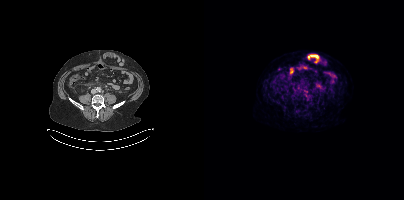
{"modality":"PSMA PET/CT","view":"axial","tracer":"18F-PSMA","image_size":[404,200],"boxes_on":"pet_panel","coord_format":"x0,y0,x1,y1","lesion_bboxes":[[303,90,307,93],[306,95,309,99]]}